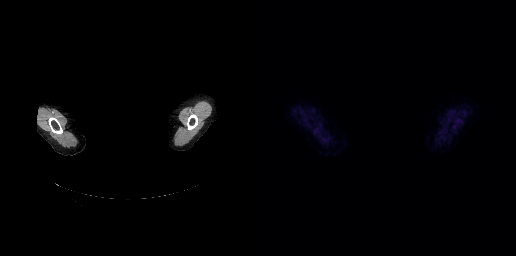
{"modality":"PSMA PET/CT","view":"axial","tracer":"18F","image_size":[516,256],"boxes_on":"pet_panel","coord_format":"x0,y0,x1,y1","redaction":"rectangular block over head set to black","psma_avid_lesions":false}